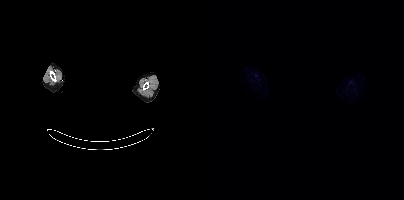
deidentification: head region blanked (face removed) | modality: PSMA PET/CT | tracer: 18F-PSMA | view: axial | PET matrix: 200×200
No PSMA-avid tumor lesions on this slice.